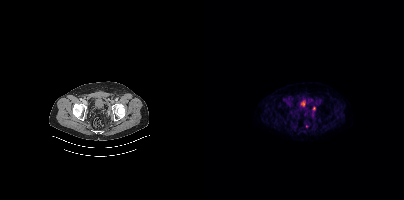
{"modality":"PSMA PET/CT","view":"axial","tracer":"18F","image_size":[404,200],"boxes_on":"pet_panel","coord_format":"x0,y0,x1,y1","lesion_bboxes":[],"small_foci_centers":[[314,108],[307,126]]}